The head region is masked for de-identification. Paired axial CT (left) and PSMA PET (right), 18F-PSMA tracer. PET matrix 200×200, 4.1 mm in-plane voxel size.
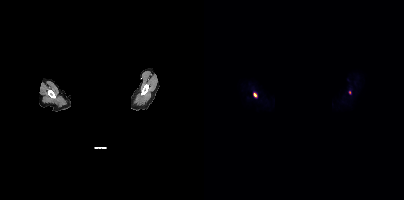
Coordinates are pixels of the whole 404×200 image, on the PET (right) panel. PSMA-avid tumor lesion bounding box (x0,y0,x1,y1): [253,93,257,97]. Small PSMA-avid focus (2 to 4 PET voxels across) near (center x, center y): (349, 92).